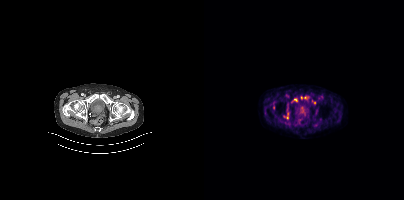
Coordinates are pixels of the whole 404×200 image, on the PET (right) panel. (showing 1 of 2 foci) Small PSMA-avid focus (2 to 4 PET voxels across) near (center x, center y): (295, 100).